Technique: Paired axial CT (left) and PSMA PET (right), 18F tracer. slice position z = -814 mm. PET matrix 200×200, 4.1 mm in-plane voxel size.
Note: Head region blanked for anonymization (face removed).
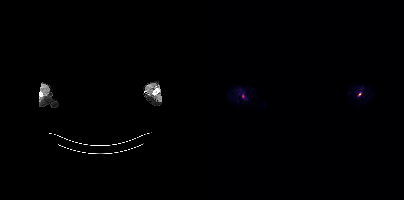
Findings: Coordinates are pixels of the whole 404×200 image, on the PET (right) panel. (showing 1 of 2 foci) Small PSMA-avid focus (2 to 4 PET voxels across) near (center x, center y): (360, 94).